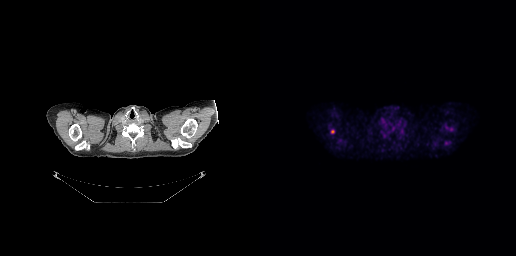
{"modality":"PSMA PET/CT","view":"axial","tracer":"18F","image_size":[516,256],"boxes_on":"pet_panel","coord_format":"x0,y0,x1,y1","lesion_bboxes":[[330,129,335,134]]}